Technique: Paired axial CT (left) and PSMA PET (right), 18F-PSMA tracer.
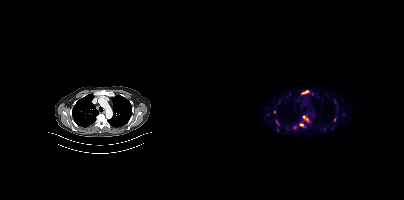
Findings: Coordinates are pixels of the whole 404×200 image, on the PET (right) panel. (showing 9 of 11 foci) PSMA-avid tumor lesion bounding boxes (x0, y0)-(x1, y1): (303, 115)-(309, 122) | (302, 90)-(308, 93) | (299, 123)-(304, 126) | (276, 120)-(278, 124). Small PSMA-avid foci (2 to 4 PET voxels across) near (center x, center y): (289, 94) | (294, 127) | (343, 114) | (334, 119) | (274, 112).